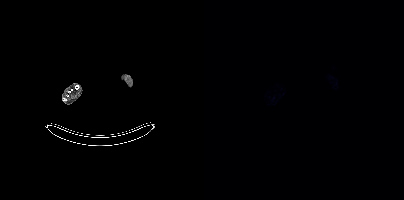
Paired axial CT (left) and PSMA PET (right), 18F tracer. Slice position z = -1977 mm. PET matrix 200×200, 4.1 mm in-plane voxel size. No PSMA-avid tumor lesions on this slice.